modality: PSMA PET/CT | tracer: 18F | view: axial
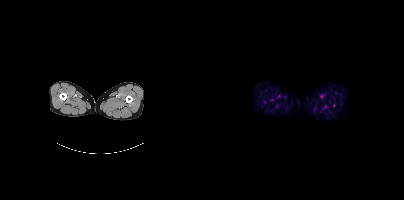
No tumor lesions annotated on this slice.